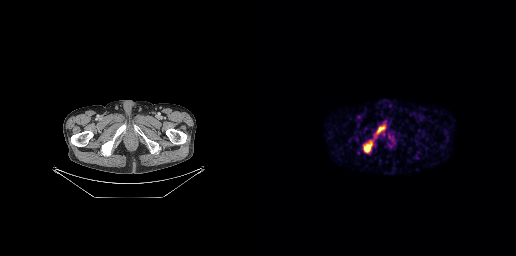
Findings: Coordinates are pixels of the whole 516×256 image, on the PET (right) panel. PSMA-avid tumor lesion bounding boxes (x0, y0)-(x1, y1): (363, 141)-(372, 152) | (374, 126)-(385, 137).
Technique: Left: CT. Right: PSMA PET, same axial level, 68Ga-PSMA tracer. acquired on GE Discovery 690. PET matrix 256×256, 2.7 mm in-plane voxel size.